modality: PSMA PET/CT | tracer: 68Ga | view: axial | PET matrix: 168×168
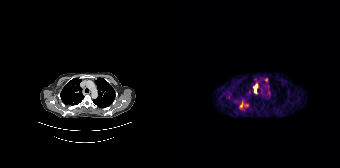
Coordinates are pixels of the whole 340×168 image, on the PET (right) panel. PSMA-avid tumor lesion bounding boxes (x0, y0)-(x1, y1): (253, 83)-(258, 93); (240, 101)-(243, 107). Small PSMA-avid foci (2 to 4 PET voxels across) near (center x, center y): (246, 105); (266, 79).